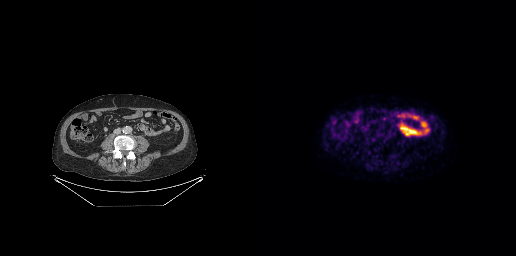
Two-panel axial: CT | PSMA PET, [18F]PSMA-1007 tracer. Slice position z = -513 mm. PET matrix 256×256, 2.7 mm in-plane voxel size. Negative for PSMA-avid disease on this slice.